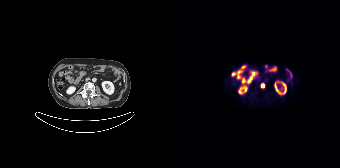
Coordinates are pixels of the whole 340×168 image, on the PET (right) panel. Small PSMA-avid focus (2 to 4 PET voxels across) near (center x, center y): (262, 85). Two-panel axial: CT | PSMA PET, 18F tracer. Slice 70 of 165. PET matrix 168×168, 4.1 mm in-plane voxel size.